modality: PSMA PET/CT | tracer: [18F]PSMA-1007 | view: axial
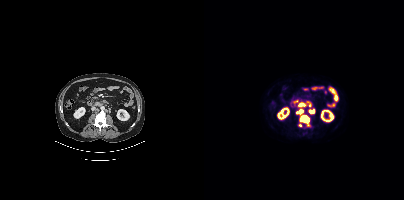
Coordinates are pixels of the whole 404×200 image, on the PET (right) panel. PSMA-avid tumor lesion bounding boxes (x1, y1, x2, y2): x1=300 y1=115 x2=309 y2=125 / x1=296 y1=103 x2=305 y2=113 / x1=309 y1=109 x2=314 y2=113. Small PSMA-avid foci (2 to 4 PET voxels across) near (center x, center y): (309, 105) / (300, 125).